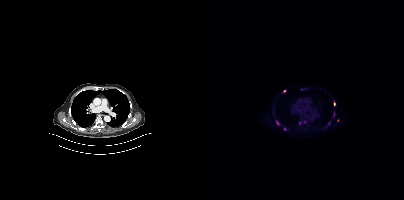
Coordinates are pixels of the whole 404×200 image, on the PET (right) panel. (showing 4 of 5 foci) Small PSMA-avid foci (2 to 4 PET voxels across) near (center x, center y): (334, 103); (284, 129); (277, 123); (284, 90).